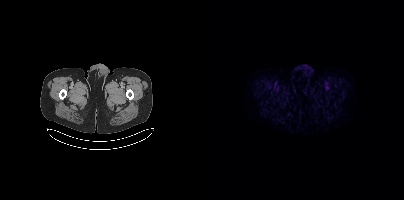
modality: PSMA PET/CT | tracer: [18F]PSMA-1007 | view: axial
This slice has no annotated PSMA-avid lesion.